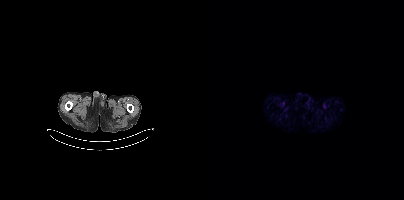
Paired axial CT (left) and PSMA PET (right), [18F]PSMA-1007 tracer. Slice 16 of 385. No tumor lesions annotated on this slice.